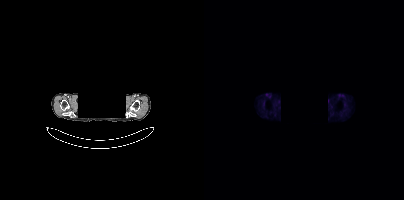
{"image_size":[404,200],"boxes_on":"pet_panel","coord_format":"x0,y0,x1,y1","psma_avid_lesions":false,"de-identification":"facial region redacted","modality":"PSMA PET/CT","view":"axial","tracer":"18F-PSMA"}